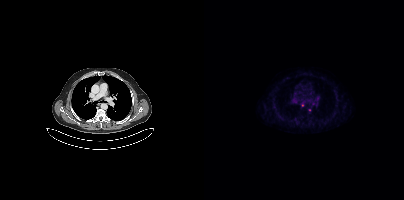
modality: PSMA PET/CT | tracer: [18F]PSMA-1007 | view: axial | PET matrix: 200×200
Negative for PSMA-avid disease on this slice.